modality: PSMA PET/CT | tracer: [18F]PSMA-1007 | view: axial | PET matrix: 200×200
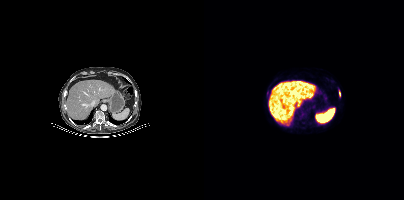
Coordinates are pixels of the whole 404×200 image, on the PET (right) panel. PSMA-avid tumor lesion bounding box (x0,y0,x1,y1): [339,91,340,96]. Small PSMA-avid focus (2 to 4 PET voxels across) near (center x, center y): (267, 93).